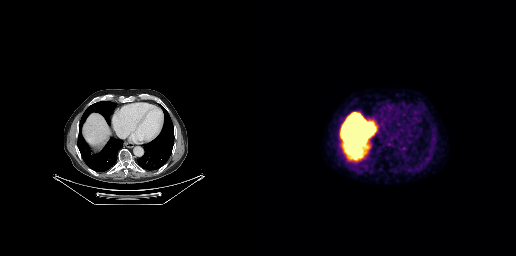
Negative for PSMA-avid disease on this slice.